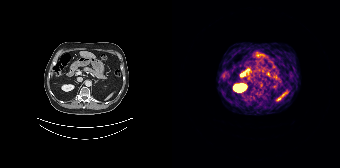
{"modality":"PSMA PET/CT","view":"axial","tracer":"68Ga-PSMA","image_size":[340,168],"boxes_on":"pet_panel","coord_format":"x0,y0,x1,y1","psma_avid_lesions":false}